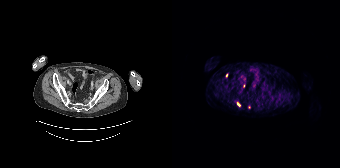
- Two-panel axial: CT | PSMA PET, 68Ga tracer
- slice 74 of 195
- PET matrix 168×168, 4.1 mm in-plane voxel size
Findings: Coordinates are pixels of the whole 340×168 image, on the PET (right) panel. (showing 3 of 4 foci) Small PSMA-avid foci (2 to 4 PET voxels across) near (center x, center y): (238, 104) | (243, 85) | (226, 74).